Technique: Paired axial CT (left) and PSMA PET (right), [18F]PSMA-1007 tracer.
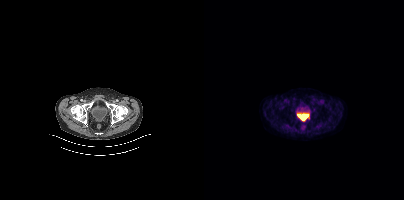
Findings: This slice has no annotated PSMA-avid lesion.